- Paired axial CT (left) and PSMA PET (right), 18F-PSMA tracer
- acquired on GE Discovery 690
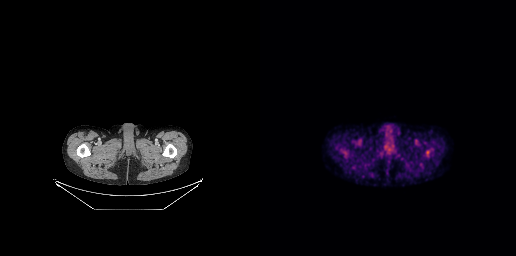
Findings: No PSMA-avid tumor lesions on this slice.